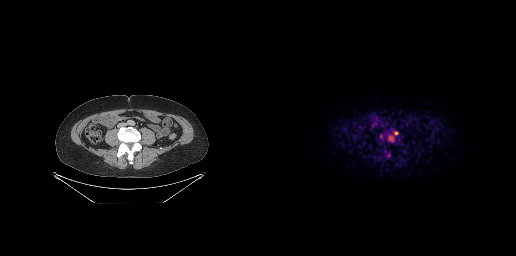
{"modality":"PSMA PET/CT","view":"axial","tracer":"18F-PSMA","image_size":[516,256],"boxes_on":"pet_panel","coord_format":"x0,y0,x1,y1","partial":true,"lesion_bboxes":[[388,136,393,141],[394,131,398,135]]}